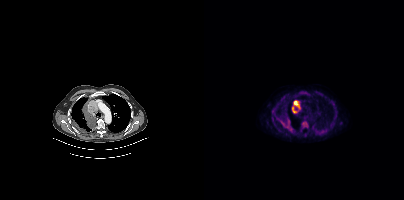
Left: CT. Right: PSMA PET, same axial level, 18F tracer. Slice 329 of 452. PET matrix 200×200, 4.1 mm in-plane voxel size.
Coordinates are pixels of the whole 404×200 image, on the PET (right) panel. PSMA-avid tumor lesion bounding boxes:
| # | x0 | y0 | x1 | y1 |
|---|---|---|---|---|
| 1 | 281 | 118 | 292 | 130 |
| 2 | 292 | 100 | 300 | 112 |
| 3 | 297 | 91 | 305 | 95 |